- Paired axial CT (left) and PSMA PET (right), [68Ga]Ga-PSMA-11 tracer
- acquired on Siemens Biograph 64-4R TruePoint
- slice 35 of 195
- PET matrix 168×168, 4.1 mm in-plane voxel size
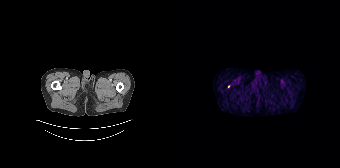
Findings: Coordinates are pixels of the whole 340×168 image, on the PET (right) panel. Small PSMA-avid focus (2 to 4 PET voxels across) near (center x, center y): (228, 86).